- Left: CT. Right: PSMA PET, same axial level, 18F tracer
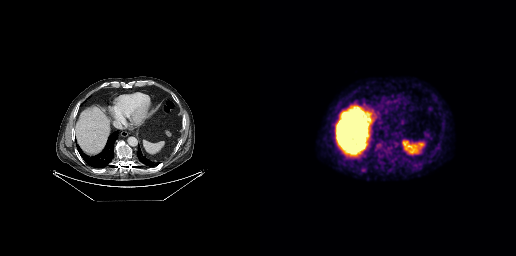
Findings: Only PSMA-avid lesion pieces thinner than 2 PET voxels on this slice (not listed).